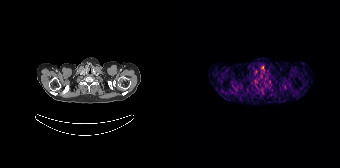
Findings: No tumor lesions annotated on this slice.
- Two-panel axial: CT | PSMA PET, [68Ga]Ga-PSMA-11 tracer
- PET matrix 168×168, 4.1 mm in-plane voxel size